Two-panel axial: CT | PSMA PET, [18F]PSMA-1007 tracer. PET matrix 200×200, 4.1 mm in-plane voxel size.
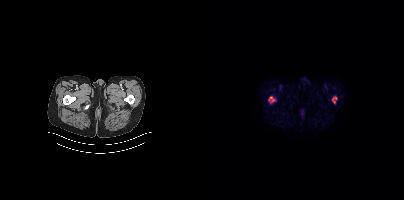
Coordinates are pixels of the whole 404×200 image, on the PET (right) panel. PSMA-avid tumor lesion bounding boxes (x1, y1, x2, y2): x1=332 y1=96 x2=336 y2=103 / x1=269 y1=96 x2=273 y2=100.